- Left: CT. Right: PSMA PET, same axial level, 18F tracer
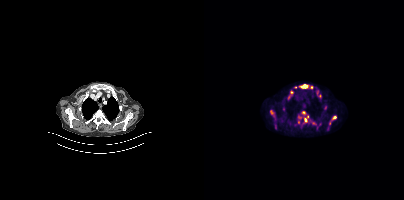
Findings: Coordinates are pixels of the whole 404×200 image, on the PET (right) panel. (showing 8 of 11 foci) PSMA-avid tumor lesion bounding boxes (x1, y1, x2, y2): x1=298 y1=111 x2=316 y2=125 / x1=299 y1=84 x2=312 y2=88 / x1=273 y1=120 x2=277 y2=128 / x1=270 y1=110 x2=274 y2=114 / x1=332 y1=116 x2=336 y2=119. Small PSMA-avid foci (2 to 4 PET voxels across) near (center x, center y): (291, 91) / (295, 87) / (288, 97).